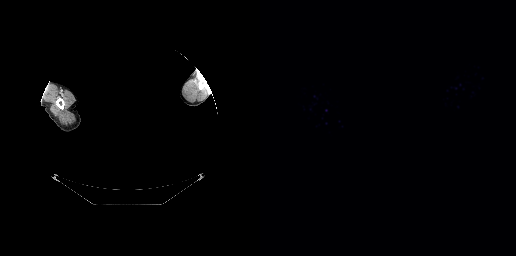
The face region was removed for patient privacy by blanking a rectangle over the head.
This slice has no annotated PSMA-avid lesion.